de-identification: head region blanked (face removed) | modality: PSMA PET/CT | tracer: 18F | view: axial | PET matrix: 168×168
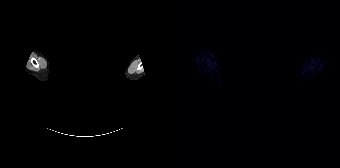
This slice has no annotated PSMA-avid lesion.